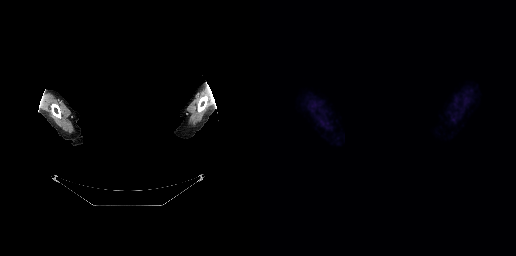
No PSMA-avid tumor lesions on this slice. Head region blanked for anonymization (face removed). Left: CT. Right: PSMA PET, same axial level, 18F-PSMA tracer. Acquired on GE Discovery 690. Slice 247 of 263. PET matrix 256×256, 2.7 mm in-plane voxel size.